Paired axial CT (left) and PSMA PET (right), [18F]PSMA-1007 tracer. Slice 275 of 344. PET matrix 200×200, 4.1 mm in-plane voxel size.
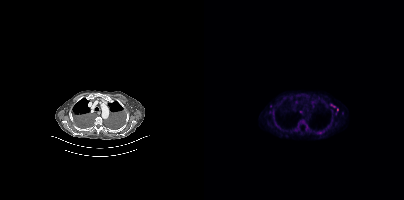
Coordinates are pixels of the whole 404×200 image, on the PET (right) panel. (showing 6 of 9 foci) Small PSMA-avid foci (2 to 4 PET voxels across) near (center x, center y): (300, 112) / (319, 132) / (270, 106) / (342, 113) / (337, 109) / (333, 106).